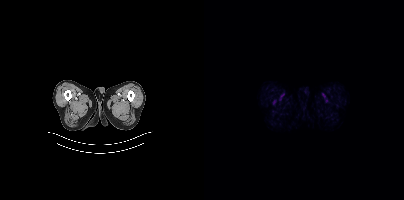
No PSMA-avid tumor lesions on this slice. Two-panel axial: CT | PSMA PET, 18F-PSMA tracer. Acquired on Siemens Biograph mCT Flow 20.